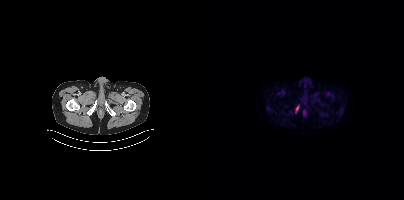
Left: CT. Right: PSMA PET, same axial level, 68Ga tracer. Acquired on Siemens Biograph mCT Flow 20.
Coordinates are pixels of the whole 404×200 image, on the PET (right) panel. PSMA-avid tumor lesion bounding boxes:
| # | x0 | y0 | x1 | y1 |
|---|---|---|---|---|
| 1 | 296 | 106 | 298 | 110 |